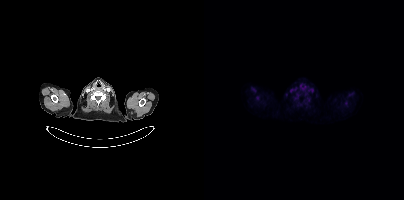
Findings: No tumor lesions annotated on this slice.
Technique: Left: CT. Right: PSMA PET, same axial level, 18F-PSMA tracer. PET matrix 200×200, 4.1 mm in-plane voxel size.